- Left: CT. Right: PSMA PET, same axial level, [18F]PSMA-1007 tracer
- acquired on Siemens Biograph mCT Flow 20
- PET matrix 200×200, 4.1 mm in-plane voxel size
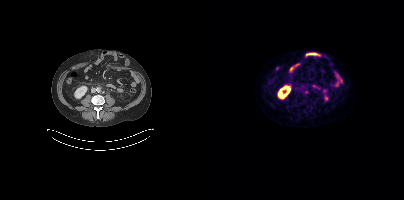
Findings: Coordinates are pixels of the whole 404×200 image, on the PET (right) panel. PSMA-avid tumor lesion bounding box (x0,y0,x1,y1): [304,90,308,93].